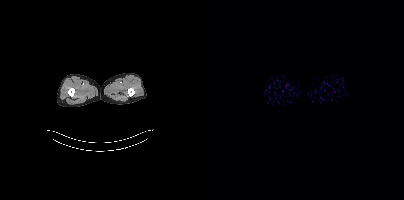
{"image_size":[404,200],"boxes_on":"pet_panel","coord_format":"x0,y0,x1,y1","psma_avid_lesions":false,"modality":"PSMA PET/CT","view":"axial","tracer":"18F"}